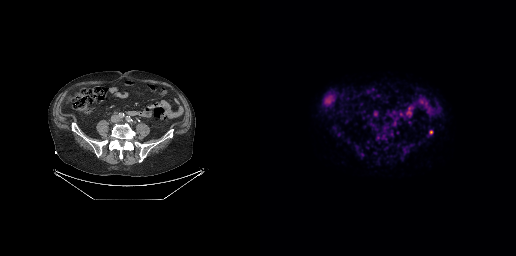
Coordinates are pixels of the whole 516×256 image, on the PET (right) panel. (showing 1 of 2 foci) PSMA-avid tumor lesion bounding box (x0, y0)-(x1, y1): (429, 130)-(433, 134).